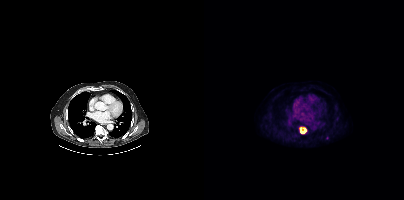
modality: PSMA PET/CT | tracer: 18F | view: axial
Coordinates are pixels of the whole 404×200 image, on the PET (right) panel. PSMA-avid tumor lesion bounding box (x0, y0)-(x1, y1): (300, 127)-(306, 133). Small PSMA-avid focus (2 to 4 PET voxels across) near (center x, center y): (327, 138).